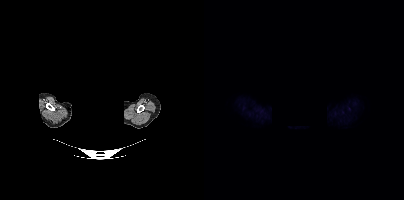
De-identified by setting a box covering the face to black before release.
No tumor lesions annotated on this slice.